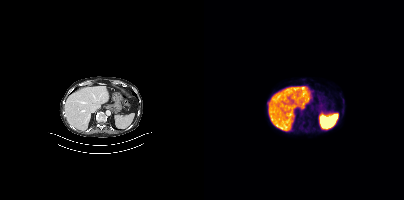
Technique: Two-panel axial: CT | PSMA PET, 18F-PSMA tracer. PET matrix 200×200, 4.1 mm in-plane voxel size.
Findings: Only PSMA-avid lesion pieces thinner than 2 PET voxels on this slice (not listed).